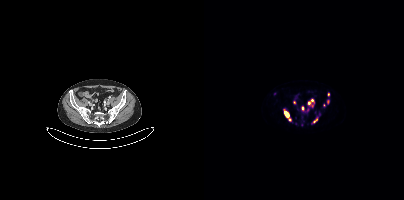
modality: PSMA PET/CT | tracer: [68Ga]Ga-PSMA-11 | view: axial
Coordinates are pixels of the whole 404×200 image, on the PET (right) panel. PSMA-avid tumor lesion bounding boxes (x1, y1, x2, y2): x1=284 y1=109 x2=291 y2=120; x1=307 y1=102 x2=313 y2=111; x1=313 y1=117 x2=318 y2=122. Small PSMA-avid foci (2 to 4 PET voxels across) near (center x, center y): (302, 108); (328, 94); (312, 100); (294, 102); (323, 105); (327, 100).